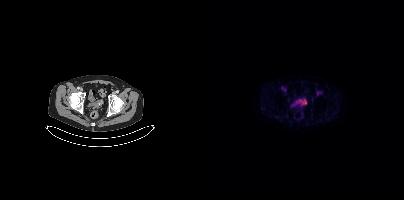
Coordinates are pixels of the whole 404×200 image, on the PET (right) panel. PSMA-avid tumor lesion bounding box (x0, y0)-(x1, y1): (303, 100)-(306, 104).